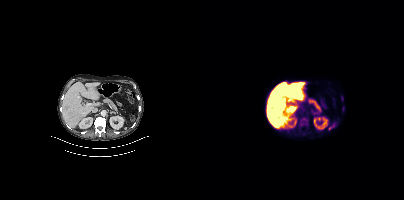
Coordinates are pixels of the whole 404×200 image, on the PET (right) panel. PSMA-avid tumor lesion bounding boxes (x1, y1, x2, y2): x1=300 y1=118 x2=307 y2=125 | x1=341 y1=96 x2=343 y2=101. Small PSMA-avid focus (2 to 4 PET voxels across) near (center x, center y): (343, 107).